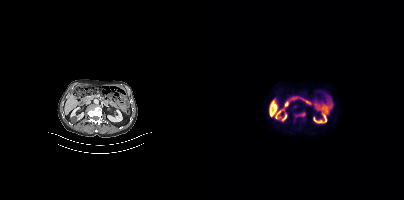
Two-panel axial: CT | PSMA PET, 18F-PSMA tracer.
Coordinates are pixels of the whole 404×200 image, on the PET (right) panel. PSMA-avid tumor lesion bounding boxes (partial; 1 more focus not listed):
| # | x0 | y0 | x1 | y1 |
|---|---|---|---|---|
| 1 | 299 | 112 | 305 | 116 |